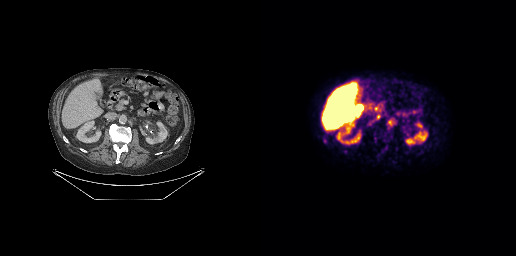
{"modality":"PSMA PET/CT","view":"axial","tracer":"[18F]PSMA-1007","image_size":[516,256],"boxes_on":"pet_panel","coord_format":"x0,y0,x1,y1","lesion_bboxes":[[387,118,395,126]]}